- Left: CT. Right: PSMA PET, same axial level, 18F-PSMA tracer
- slice 233 of 431
- PET matrix 200×200, 4.1 mm in-plane voxel size
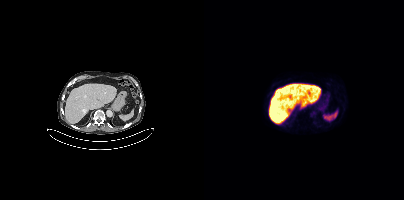
Findings: No tumor lesions annotated on this slice.